modality: PSMA PET/CT | tracer: 18F-PSMA | view: axial
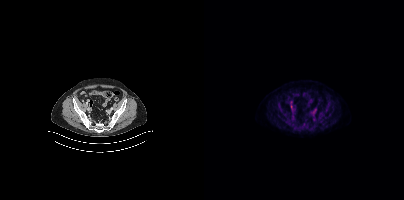
Coordinates are pixels of the whole 404×200 image, on the PET (right) panel. (showing 1 of 3 foci) PSMA-avid tumor lesion bounding box (x0, y0)-(x1, y1): (290, 104)-(292, 108).